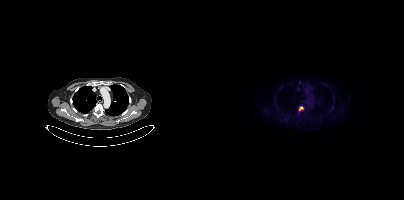
Coordinates are pixels of the whole 404×200 image, on the PET (right) panel. PSMA-avid tumor lesion bounding box (x0, y0)-(x1, y1): (299, 106)-(303, 111). Small PSMA-avid focus (2 to 4 PET voxels across) near (center x, center y): (299, 81). Left: CT. Right: PSMA PET, same axial level, 18F tracer. Slice position z = 258 mm. PET matrix 200×200, 4.1 mm in-plane voxel size.